- Left: CT. Right: PSMA PET, same axial level, 18F tracer
- PET matrix 256×256, 2.7 mm in-plane voxel size
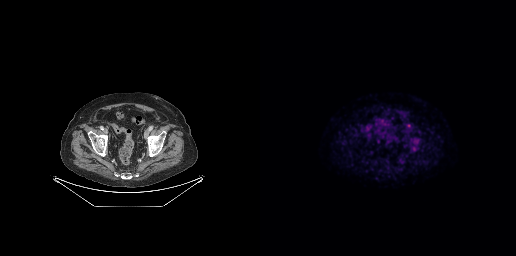
Findings: Coordinates are pixels of the whole 516×256 image, on the PET (right) panel. Small PSMA-avid focus (2 to 4 PET voxels across) near (center x, center y): (408, 125).